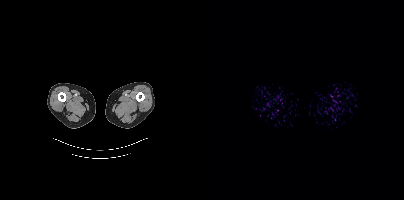
No PSMA-avid tumor lesions on this slice. Paired axial CT (left) and PSMA PET (right), 18F-PSMA tracer. Acquired on Siemens Biograph mCT Flow 20.